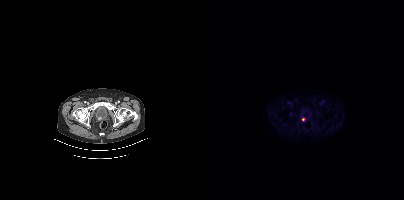
- Paired axial CT (left) and PSMA PET (right), 18F-PSMA tracer
- slice 65 of 383
Findings: Coordinates are pixels of the whole 404×200 image, on the PET (right) panel. Small PSMA-avid focus (2 to 4 PET voxels across) near (center x, center y): (303, 119).